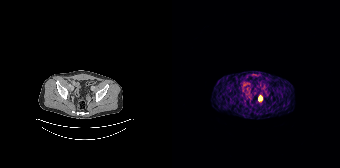
Findings: Coordinates are pixels of the whole 340×168 image, on the PET (right) panel. Small PSMA-avid focus (2 to 4 PET voxels across) near (center x, center y): (260, 98).
Technique: Two-panel axial: CT | PSMA PET, 68Ga-PSMA tracer. slice position z = -604 mm.